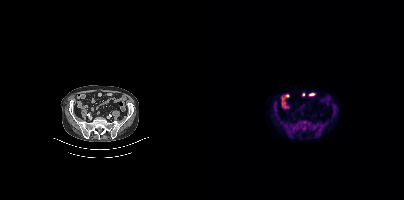
Coordinates are pixels of the whole 404×200 image, on the PET (right) panel. PSMA-avid tumor lesion bounding boxes (x0, y0)-(x1, y1): (332, 104)-(336, 113); (274, 105)-(276, 111).